Paired axial CT (left) and PSMA PET (right), 68Ga tracer. Acquired on Siemens Biograph 64-4R TruePoint. Slice 158 of 165. A rectangular block over the head has been blanked out for de-identification.
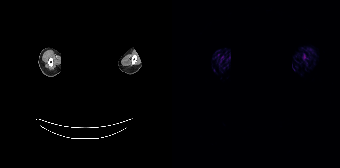
No PSMA-avid tumor lesions on this slice.